- privacy masking over the head, with the pixels inside a rectangle set to black
- Two-panel axial: CT | PSMA PET, [18F]PSMA-1007 tracer
- slice position z = 342 mm
- PET matrix 200×200, 4.1 mm in-plane voxel size
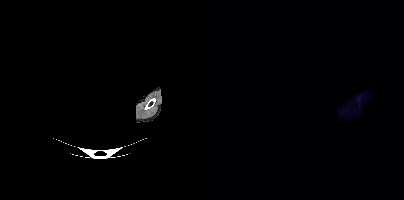
Findings: Negative for PSMA-avid disease on this slice.